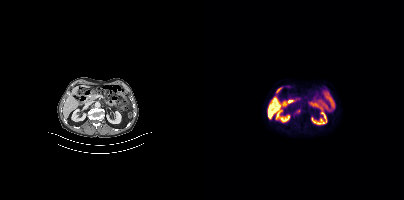
Paired axial CT (left) and PSMA PET (right), [18F]PSMA-1007 tracer. Slice 197 of 421. Coordinates are pixels of the whole 404×200 image, on the PET (right) panel. (showing 1 of 2 foci) Small PSMA-avid focus (2 to 4 PET voxels across) near (center x, center y): (298, 111).